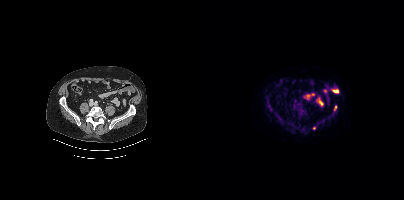
Coordinates are pixels of the whole 404×200 image, on the PET (right) panel. PSMA-avid tumor lesion bounding box (x1, y1, x2, y2): x1=334 y1=105 x2=336 y2=110. Small PSMA-avid focus (2 to 4 PET voxels across) near (center x, center y): (314, 128).